de-identification: head region blacked out before release | modality: PSMA PET/CT | tracer: 18F-PSMA | view: axial | PET matrix: 200×200
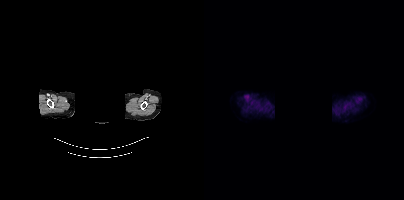
Negative for PSMA-avid disease on this slice.